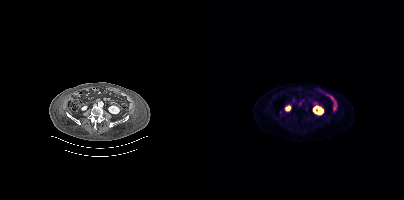
{"modality":"PSMA PET/CT","view":"axial","tracer":"18F-PSMA","image_size":[404,200],"boxes_on":"pet_panel","coord_format":"x0,y0,x1,y1","psma_avid_lesions":false}